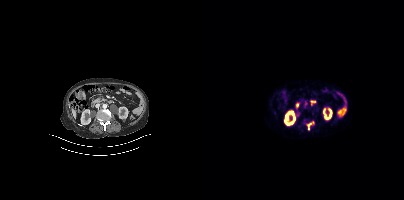
Coordinates are pixels of the whole 404×200 image, on the PET (right) panel. PSMA-avid tumor lesion bounding box (x0,y0,x1,y1): [306,121,314,130]. Small PSMA-avid focus (2 to 4 PET voxels across) near (center x, center y): (306, 102).